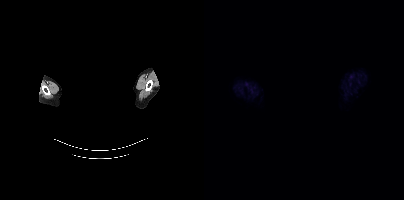
Facial anatomy redacted by setting a rectangular region of the head to black. Two-panel axial: CT | PSMA PET, 18F-PSMA tracer. PET matrix 200×200, 4.1 mm in-plane voxel size. No tumor lesions annotated on this slice.